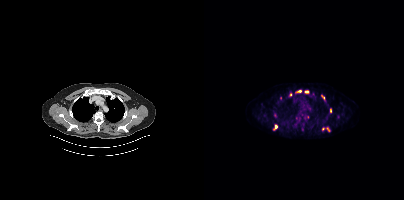
Coordinates are pixels of the whole 404×200 image, on the PET (right) panel. PSMA-avid tumor lesion bounding boxes (x1, y1, x2, y2): x1=274 y1=125 x2=277 y2=129; x1=321 y1=95 x2=324 y2=99. Small PSMA-avid foci (2 to 4 PET voxels across) near (center x, center y): (299, 91); (306, 91); (330, 110); (323, 129); (290, 94).